Two-panel axial: CT | PSMA PET, 68Ga tracer. Acquired on Siemens Biograph 64-4R TruePoint. Slice 64 of 195. PET matrix 168×168, 4.1 mm in-plane voxel size.
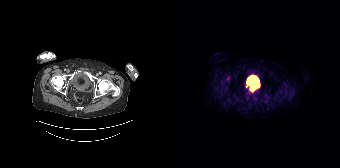
Negative for PSMA-avid disease on this slice.